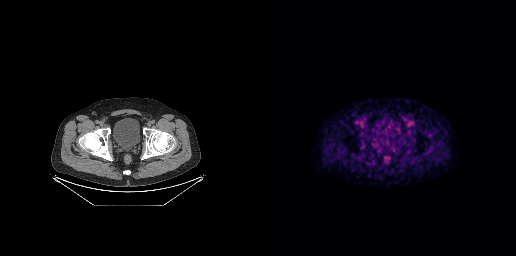
Paired axial CT (left) and PSMA PET (right), 18F-PSMA tracer. Slice position z = -688 mm. Negative for PSMA-avid disease on this slice.